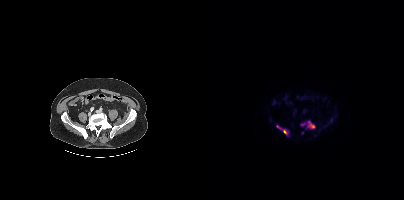
Technique: Two-panel axial: CT | PSMA PET, 18F tracer. slice 113 of 417.
Findings: Coordinates are pixels of the whole 404×200 image, on the PET (right) panel. PSMA-avid tumor lesion bounding boxes (x0,y0,x1,y1): [308,121,314,128] [283,129,287,134]. Small PSMA-avid foci (2 to 4 PET voxels across) near (center x, center y): (278, 126) (302, 132) (303, 124).